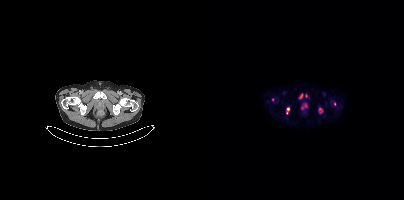
modality: PSMA PET/CT | tracer: [18F]PSMA-1007 | view: axial
Coordinates are pixels of the whole 404×200 image, on the PET (right) panel. PSMA-avid tumor lesion bounding boxes (x0,y0,x1,y1): [286,107,289,114], [319,108,322,113], [299,93,302,98]. Small PSMA-avid foci (2 to 4 PET voxels across) near (center x, center y): (306, 95), (272, 99).